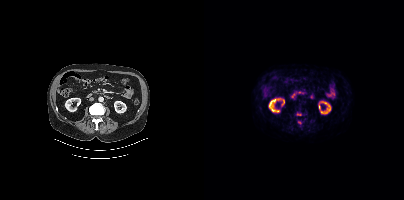
Technique: Paired axial CT (left) and PSMA PET (right), [18F]PSMA-1007 tracer.
Findings: Coordinates are pixels of the whole 404×200 image, on the PET (right) panel. Small PSMA-avid foci (2 to 4 PET voxels across) near (center x, center y): (298, 114) / (299, 122).